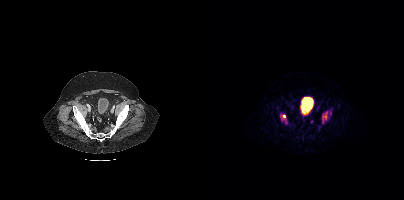
modality: PSMA PET/CT | tracer: 68Ga | view: axial
Coordinates are pixels of the whole 404×200 image, on the PET (right) panel. PSMA-avid tumor lesion bounding boxes (x1, y1, x2, y2): x1=321 y1=110 x2=331 y2=124; x1=282 y1=114 x2=285 y2=118.